Technique: Paired axial CT (left) and PSMA PET (right), [68Ga]Ga-PSMA-11 tracer.
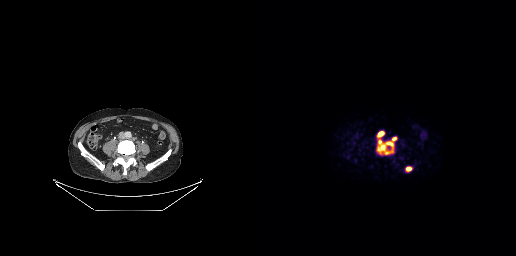
Findings: Coordinates are pixels of the whole 516×256 image, on the PET (right) panel. PSMA-avid tumor lesion bounding boxes (x1, y1, x2, y2): x1=377 y1=137 x2=396 y2=154; x1=377 y1=132 x2=383 y2=137; x1=406 y1=167 x2=411 y2=170. Small PSMA-avid focus (2 to 4 PET voxels across) near (center x, center y): (379, 141).